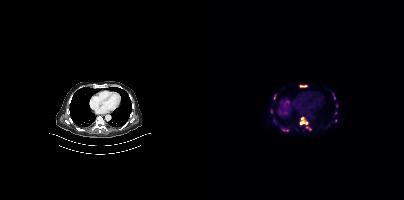
Coordinates are pixels of the whole 404×200 image, on the PET (right) panel. (showing 2 of 5 foci) PSMA-avid tumor lesion bounding boxes (x0,y0,x1,y1): [300,117,307,124]; [282,129,286,130].
modality: PSMA PET/CT | tracer: [18F]PSMA-1007 | view: axial